Paired axial CT (left) and PSMA PET (right), 18F tracer. PET matrix 200×200, 4.1 mm in-plane voxel size.
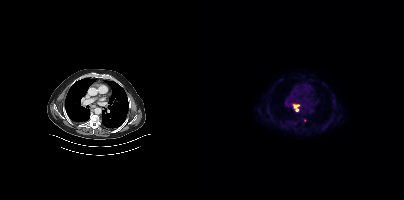
Coordinates are pixels of the whole 404×200 image, on the PET (right) panel. PSMA-avid tumor lesion bounding box (x0, y0)-(x1, y1): (293, 104)-(299, 111). Small PSMA-avid focus (2 to 4 PET voxels across) near (center x, center y): (304, 120).